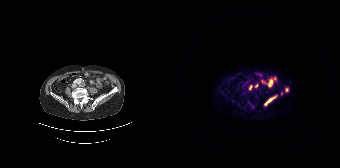
Coordinates are pixels of the whole 340×168 image, on the PET (right) panel. PSMA-avid tumor lesion bounding boxes (x0, y0)-(x1, y1): (265, 95)-(276, 105) | (249, 85)-(252, 89). Small PSMA-avid foci (2 to 4 PET voxels across) near (center x, center y): (286, 89) | (256, 85).